Two-panel axial: CT | PSMA PET, 18F-PSMA tracer. PET matrix 200×200, 4.1 mm in-plane voxel size.
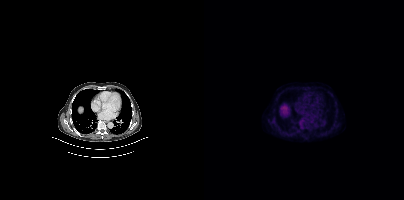
Negative for PSMA-avid disease on this slice.